- Two-panel axial: CT | PSMA PET, 18F tracer
- acquired on Siemens Biograph mCT Flow 20
- PET matrix 200×200, 4.1 mm in-plane voxel size
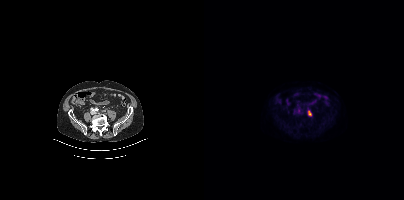
Findings: Coordinates are pixels of the whole 404×200 image, on the PET (right) panel. PSMA-avid tumor lesion bounding box (x0, y0)-(x1, y1): (307, 110)-(311, 115).